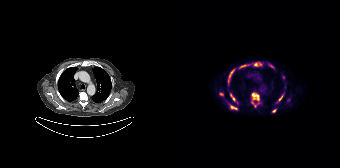
Left: CT. Right: PSMA PET, same axial level, [18F]PSMA-1007 tracer. Coordinates are pixels of the whole 340×168 image, on the PET (right) panel. (showing 11 of 13 foci) PSMA-avid tumor lesion bounding boxes (x0, y0)-(x1, y1): (251, 92)-(259, 107) | (228, 69)-(234, 84) | (230, 105)-(237, 109) | (230, 93)-(235, 101) | (254, 63)-(261, 66) | (278, 94)-(283, 101) | (272, 109)-(276, 112) | (239, 65)-(245, 68). Small PSMA-avid foci (2 to 4 PET voxels across) near (center x, center y): (221, 94) | (271, 65) | (283, 77).